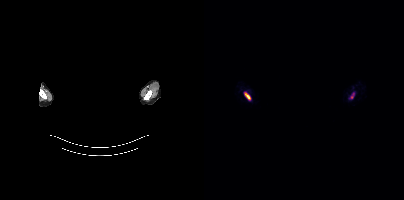
A rectangle over the head was blacked out to remove identifiable facial features. Paired axial CT (left) and PSMA PET (right), 68Ga tracer. PET matrix 200×200, 4.1 mm in-plane voxel size. Coordinates are pixels of the whole 404×200 image, on the PET (right) panel. PSMA-avid tumor lesion bounding boxes (x1, y1, x2, y2): x1=244 y1=92 x2=250 y2=100; x1=349 y1=95 x2=353 y2=99.